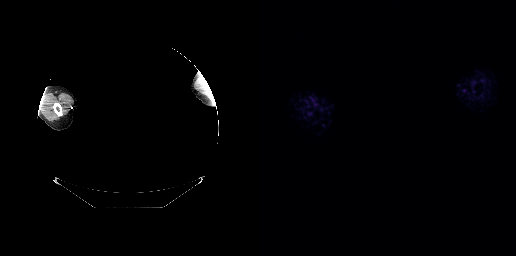
{"modality":"PSMA PET/CT","view":"axial","tracer":"[68Ga]Ga-PSMA-11","image_size":[516,256],"boxes_on":"pet_panel","coord_format":"x0,y0,x1,y1","psma_avid_lesions":false,"redaction":"face masked with black rectangle"}